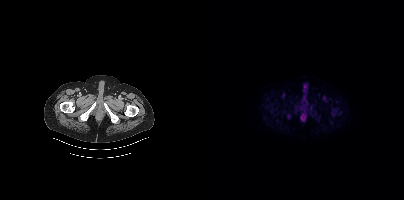
Coordinates are pixels of the whole 404×200 image, on the PET (right) panel. PSMA-avid tumor lesion bounding boxes:
| # | x0 | y0 | x1 | y1 |
|---|---|---|---|---|
| 1 | 287 | 113 | 291 | 118 |
| 2 | 295 | 105 | 299 | 109 |
Small PSMA-avid focus (2 to 4 PET voxels across) near (center x, center y): (334, 113).
Paired axial CT (left) and PSMA PET (right), 18F tracer.